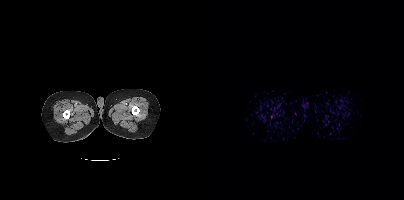
Paired axial CT (left) and PSMA PET (right), [68Ga]Ga-PSMA-11 tracer. Acquired on Siemens Biograph mCT Flow 20. Slice position z = 167 mm. PET matrix 200×200, 4.1 mm in-plane voxel size. No tumor lesions annotated on this slice.